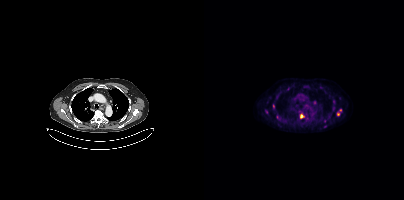
Two-panel axial: CT | PSMA PET, 18F tracer. Slice 288 of 387. Coordinates are pixels of the whole 404×200 image, on the PET (right) panel. (showing 5 of 6 foci) PSMA-avid tumor lesion bounding box (x0,y0,x1,y1): [300,114,302,118]. Small PSMA-avid foci (2 to 4 PET voxels across) near (center x, center y): (266, 111), (338, 114), (314, 102), (340, 109).